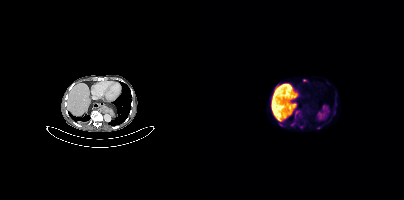
- Two-panel axial: CT | PSMA PET, 18F tracer
- acquired on Siemens Biograph mCT Flow 20
- PET matrix 200×200, 4.1 mm in-plane voxel size
Findings: Coordinates are pixels of the whole 404×200 image, on the PET (right) panel. (showing 2 of 3 foci) PSMA-avid tumor lesion bounding box (x1, y1, x2, y2): x1=295 y1=111 x2=299 y2=117. Small PSMA-avid focus (2 to 4 PET voxels across) near (center x, center y): (292, 124).